An anonymization step blacked out a rectangle over the head in this scan. Left: CT. Right: PSMA PET, same axial level, [18F]PSMA-1007 tracer. Slice 374 of 401.
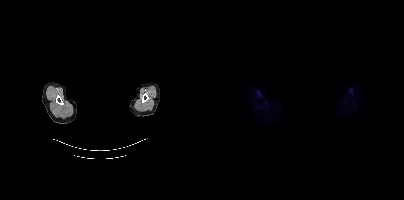
No tumor lesions annotated on this slice.